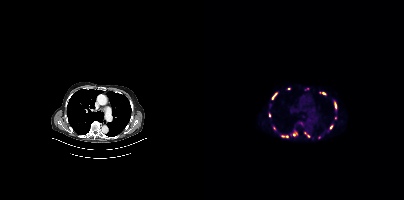
Left: CT. Right: PSMA PET, same axial level, [68Ga]Ga-PSMA-11 tracer. Coordinates are pixels of the whole 404×200 image, on the PET (right) panel. (showing 15 of 18 foci) PSMA-avid tumor lesion bounding boxes (x0, y0)-(x1, y1): (272, 93)-(277, 99) / (290, 133)-(296, 136) / (305, 132)-(309, 137) / (330, 124)-(332, 128) / (335, 103)-(336, 108). Small PSMA-avid foci (2 to 4 PET voxels across) near (center x, center y): (323, 93) / (269, 114) / (287, 136) / (300, 123) / (283, 136) / (288, 88) / (335, 117) / (274, 128) / (303, 116) / (294, 130).